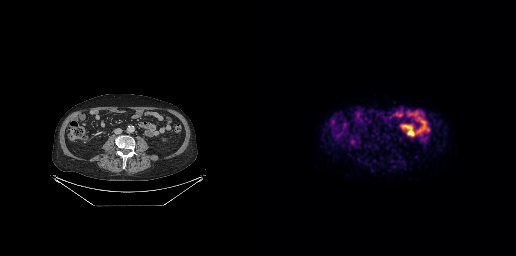
{"modality":"PSMA PET/CT","view":"axial","tracer":"[18F]PSMA-1007","image_size":[516,256],"boxes_on":"pet_panel","coord_format":"x0,y0,x1,y1","psma_avid_lesions":false}